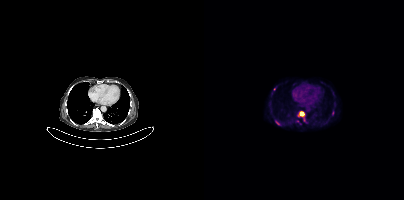
Coordinates are pixels of the whole 404×200 image, on the PET (right) panel. (showing 4 of 5 foci) PSMA-avid tumor lesion bounding boxes (x1, y1, x2, y2): x1=299 y1=111 x2=304 y2=121 / x1=275 y1=120 x2=281 y2=125 / x1=332 y1=110 x2=334 y2=115. Small PSMA-avid focus (2 to 4 PET voxels across) near (center x, center y): (274, 89).